Paired axial CT (left) and PSMA PET (right), 18F-PSMA tracer. PET matrix 200×200, 4.1 mm in-plane voxel size.
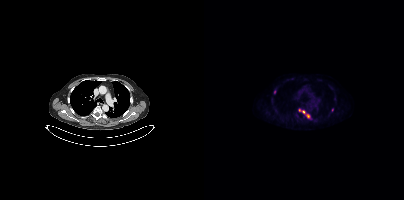
Coordinates are pixels of the whole 404×200 image, on the PET (right) panel. (showing 3 of 4 foci) PSMA-avid tumor lesion bounding boxes (x1, y1, x2, y2): x1=298 y1=108 x2=304 y2=113; x1=307 y1=114 x2=311 y2=119. Small PSMA-avid focus (2 to 4 PET voxels across) near (center x, center y): (274, 91).